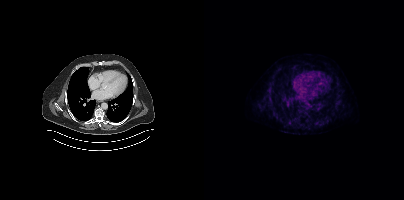
{"modality":"PSMA PET/CT","view":"axial","tracer":"18F","image_size":[404,200],"boxes_on":"pet_panel","coord_format":"x0,y0,x1,y1","lesion_bboxes":[],"small_foci_centers":[[281,120]]}